modality: PSMA PET/CT | tracer: 18F | view: axial
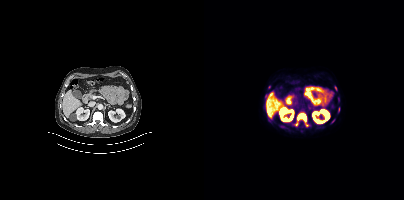
Coordinates are pixels of the whole 404×200 image, on the PET (right) panel. (showing 3 of 6 foci) PSMA-avid tumor lesion bounding box (x0,y0,x1,y1): [295,113,308,126]. Small PSMA-avid foci (2 to 4 PET voxels across) near (center x, center y): (333, 120), (335, 87).